Technique: Two-panel axial: CT | PSMA PET, 18F-PSMA tracer. slice position z = -794 mm.
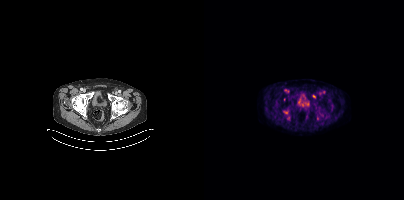
Findings: Coordinates are pixels of the whole 404×200 image, on the PET (right) panel. (showing 1 of 3 foci) Small PSMA-avid focus (2 to 4 PET voxels across) near (center x, center y): (317, 117).